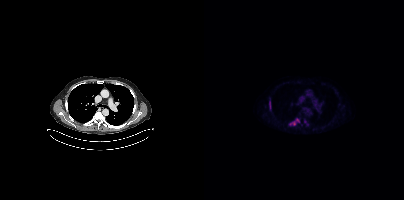
Coordinates are pixels of the whole 404×200 image, on the PET (right) panel. (showing 2 of 3 foci) PSMA-avid tumor lesion bounding boxes (x0,y0,x1,y1): [289,118,299,125]; [269,101,270,109].